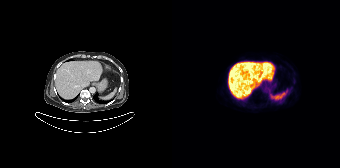
Findings: Negative for PSMA-avid disease on this slice.
- Paired axial CT (left) and PSMA PET (right), 18F-PSMA tracer
- PET matrix 168×168, 4.1 mm in-plane voxel size